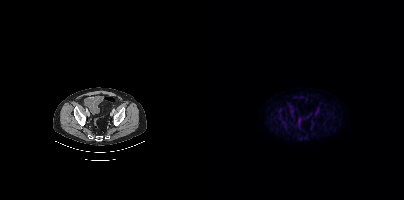
{"image_size":[404,200],"boxes_on":"pet_panel","coord_format":"x0,y0,x1,y1","psma_avid_lesions":false,"modality":"PSMA PET/CT","view":"axial","tracer":"[18F]PSMA-1007"}